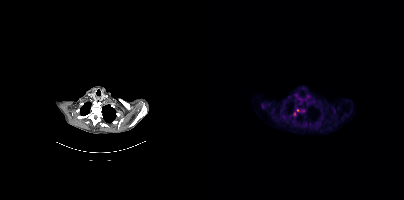
Coordinates are pixels of the whole 404×200 image, on the PET (right) panel. Small PSMA-avid foci (2 to 4 PET voxels across) near (center x, center y): (297, 110) | (294, 114). Paired axial CT (left) and PSMA PET (right), 18F tracer.